deidentification: head region blacked out before release | modality: PSMA PET/CT | tracer: 18F-PSMA | view: axial | PET matrix: 256×256
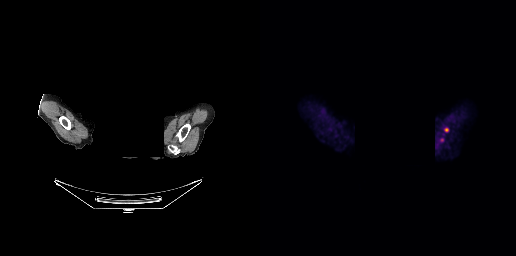
Coordinates are pixels of the whole 516×256 image, on the PET (right) panel. Small PSMA-avid focus (2 to 4 PET voxels across) near (center x, center y): (446, 129).